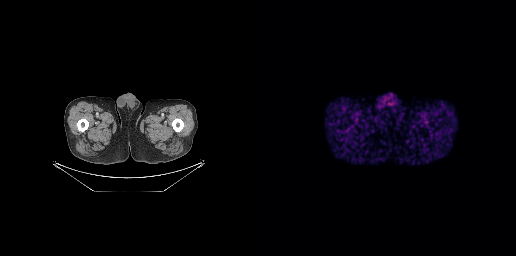
Negative for PSMA-avid disease on this slice.